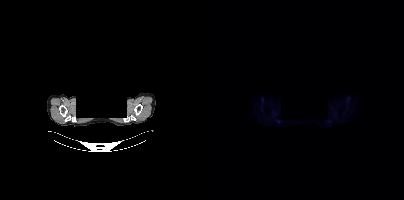
Negative for PSMA-avid disease on this slice. Face de-identified by blanking a block of the head. Two-panel axial: CT | PSMA PET, [18F]PSMA-1007 tracer. Acquired on Siemens Biograph mCT Flow 20.